modality: PSMA PET/CT | tracer: 18F | view: axial
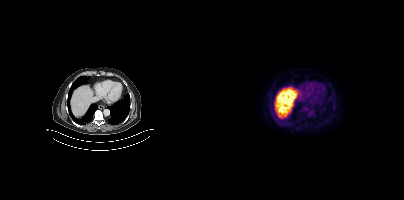
This slice has no annotated PSMA-avid lesion.